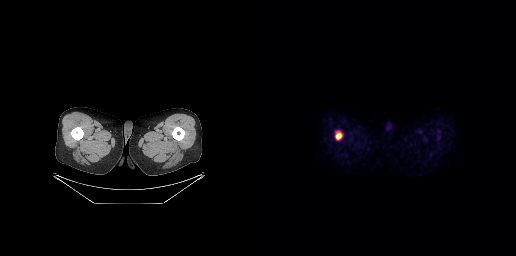
Coordinates are pixels of the whole 516×256 image, on the PET (right) panel. PSMA-avid tumor lesion bounding box (x0,y0,x1,y1): [335,131,342,139].
modality: PSMA PET/CT | tracer: 18F | view: axial | PET matrix: 256×256